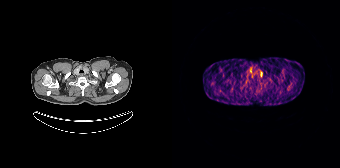
{"modality":"PSMA PET/CT","view":"axial","tracer":"68Ga","image_size":[340,168],"boxes_on":"pet_panel","coord_format":"x0,y0,x1,y1","lesion_bboxes":[[260,72,262,76]]}